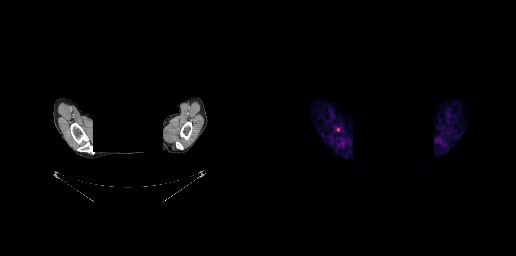
Coordinates are pixels of the whole 516×256 image, on the PET (right) panel. PSMA-avid tumor lesion bounding box (x0, y0)-(x1, y1): (336, 127)-(339, 131). Left: CT. Right: PSMA PET, same axial level, [68Ga]Ga-PSMA-11 tracer. Acquired on GE Discovery 690. Privacy masking over the head, with the pixels inside a rectangle set to black.